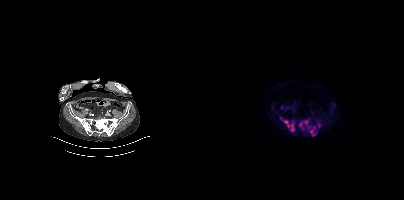
{"modality":"PSMA PET/CT","view":"axial","tracer":"18F","image_size":[404,200],"boxes_on":"pet_panel","coord_format":"x0,y0,x1,y1","lesion_bboxes":[[280,117,294,131],[298,119,309,131],[310,128,316,136],[316,121,319,126]]}